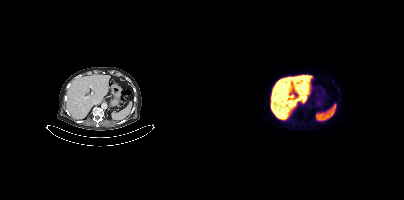
No PSMA-avid tumor lesions on this slice.
modality: PSMA PET/CT | tracer: 18F-PSMA | view: axial